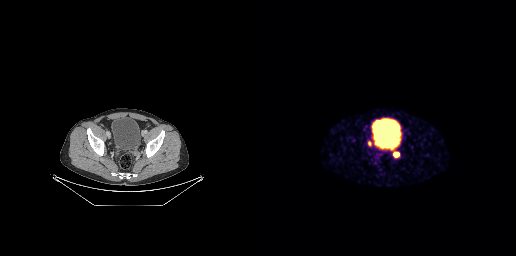
{"image_size":[516,256],"boxes_on":"pet_panel","coord_format":"x0,y0,x1,y1","lesion_bboxes":[[394,152,399,156],[378,144,383,147]],"small_foci_centers":[[369,143]],"modality":"PSMA PET/CT","view":"axial","tracer":"[68Ga]Ga-PSMA-11"}